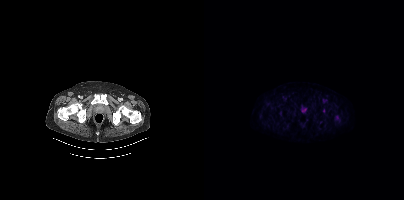
Left: CT. Right: PSMA PET, same axial level, 18F-PSMA tracer. Slice position z = -1438 mm. PET matrix 200×200, 4.1 mm in-plane voxel size. Coordinates are pixels of the whole 404×200 image, on the PET (right) panel. (showing 1 of 2 foci) Small PSMA-avid focus (2 to 4 PET voxels across) near (center x, center y): (323, 110).